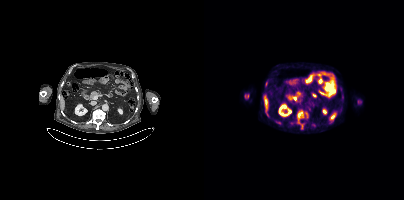
Findings: Coordinates are pixels of the whole 404×200 image, on the PET (right) panel. (showing 2 of 4 foci) PSMA-avid tumor lesion bounding box (x1, y1, x2, y2): x1=297 y1=111 x2=303 y2=119. Small PSMA-avid focus (2 to 4 PET voxels across) near (center x, center y): (266, 83).
Technique: Left: CT. Right: PSMA PET, same axial level, [18F]PSMA-1007 tracer. slice position z = 16 mm. PET matrix 200×200, 4.1 mm in-plane voxel size.